Technique: Left: CT. Right: PSMA PET, same axial level, [18F]PSMA-1007 tracer. acquired on Siemens Biograph mCT Flow 20. slice 317 of 421. PET matrix 200×200, 4.1 mm in-plane voxel size.
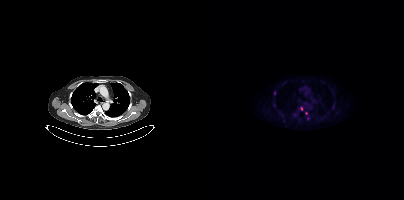
Findings: Coordinates are pixels of the whole 404×200 image, on the PET (right) panel. (showing 2 of 3 foci) Small PSMA-avid foci (2 to 4 PET voxels across) near (center x, center y): (274, 93) | (301, 108).